Technique: Left: CT. Right: PSMA PET, same axial level, [18F]PSMA-1007 tracer. slice 418 of 423.
Note: A rectangle over the head was blacked out to remove identifiable facial features.
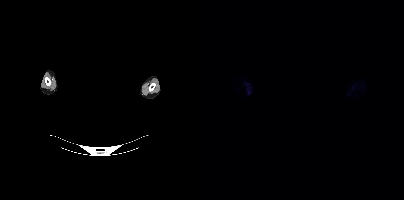
Findings: No PSMA-avid tumor lesions on this slice.